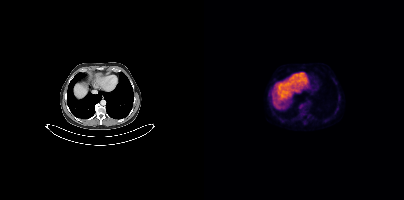
This slice has no annotated PSMA-avid lesion.
modality: PSMA PET/CT | tracer: 18F | view: axial | PET matrix: 200×200